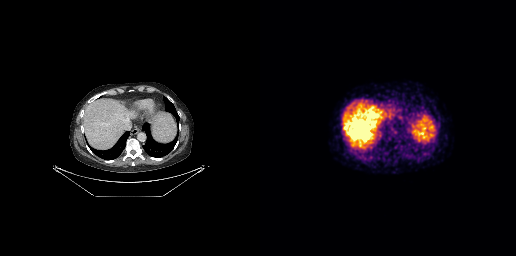
No tumor lesions annotated on this slice.